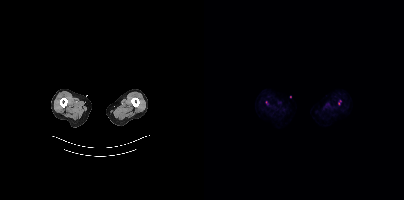
{"image_size":[404,200],"boxes_on":"pet_panel","coord_format":"x0,y0,x1,y1","partial":true,"lesion_bboxes":[],"small_foci_centers":[[266,102]],"modality":"PSMA PET/CT","view":"axial","tracer":"18F-PSMA"}